- face de-identified by blanking a block of the head
- Left: CT. Right: PSMA PET, same axial level, 18F-PSMA tracer
- slice position z = -290 mm
- PET matrix 200×200, 4.1 mm in-plane voxel size
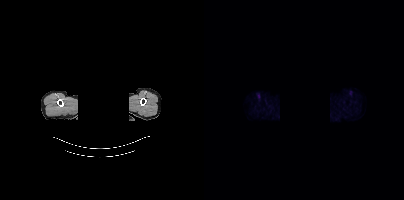
Findings: No tumor lesions annotated on this slice.